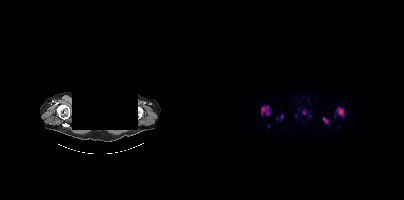
de-identification: face masked with black rectangle | modality: PSMA PET/CT | tracer: [18F]PSMA-1007 | view: axial
Coordinates are pixels of the whole 404×200 image, on the PET (right) panel. PSMA-avid tumor lesion bounding boxes (x0, y0)-(x1, y1): (261, 105)-(271, 116) / (335, 107)-(344, 118) / (322, 117)-(329, 125) / (302, 110)-(308, 114) / (280, 114)-(283, 120). Small PSMA-avid foci (2 to 4 PET voxels across) near (center x, center y): (277, 118) / (268, 126) / (296, 115) / (334, 116) / (310, 116).